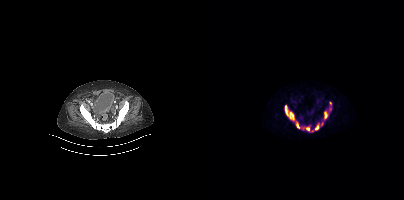
Paired axial CT (left) and PSMA PET (right), [68Ga]Ga-PSMA-11 tracer. PET matrix 200×200, 4.1 mm in-plane voxel size. No tumor lesions annotated on this slice.